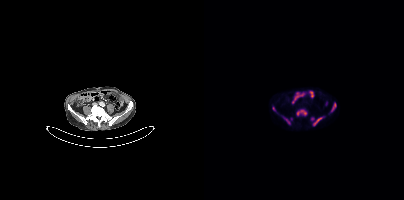
{"modality":"PSMA PET/CT","view":"axial","tracer":"18F-PSMA","image_size":[404,200],"boxes_on":"pet_panel","coord_format":"x0,y0,x1,y1","partial":true,"lesion_bboxes":[[297,109,306,115],[331,102,336,111],[282,116,290,124],[313,117,322,125],[273,107,276,112]],"small_foci_centers":[[291,118]]}